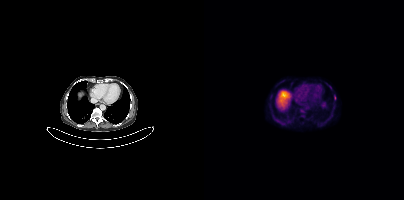
Two-panel axial: CT | PSMA PET, [18F]PSMA-1007 tracer. Slice position z = -460 mm. PET matrix 200×200, 4.1 mm in-plane voxel size.
Coordinates are pixels of the whole 404×200 image, on the PET (right) panel. PSMA-avid tumor lesion bounding boxes:
| # | x0 | y0 | x1 | y1 |
|---|---|---|---|---|
| 1 | 275 | 119 | 280 | 122 |